Technique: Left: CT. Right: PSMA PET, same axial level, [68Ga]Ga-PSMA-11 tracer.
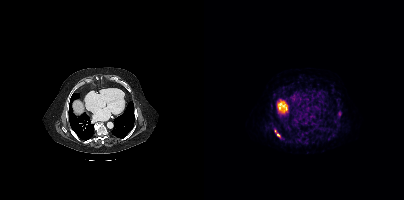
Findings: Coordinates are pixels of the whole 404×200 image, on the PET (right) panel. PSMA-avid tumor lesion bounding box (x0, y0)-(x1, y1): (275, 130)-(280, 137).